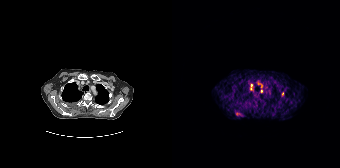
Coordinates are pixels of the whole 340×168 image, on the PET (right) panel. PSMA-avid tumor lesion bounding boxes:
| # | x0 | y0 | x1 | y1 |
|---|---|---|---|---|
| 1 | 235 | 112 | 241 | 116 |
| 2 | 250 | 84 | 252 | 90 |
| 3 | 258 | 83 | 262 | 87 |
| 4 | 282 | 92 | 283 | 96 |
Small PSMA-avid focus (2 to 4 PET voxels across) near (center x, center y): (261, 90).
Two-panel axial: CT | PSMA PET, 68Ga tracer. PET matrix 168×168, 4.1 mm in-plane voxel size.